Two-panel axial: CT | PSMA PET, 18F-PSMA tracer. Acquired on Siemens Biograph mCT Flow 20.
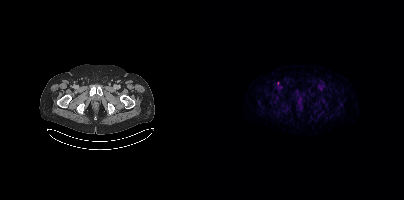
Coordinates are pixels of the whole 404×200 image, on the PET (right) panel. Small PSMA-avid focus (2 to 4 PET voxels across) near (center x, center y): (322, 87).